modality: PSMA PET/CT | tracer: [68Ga]Ga-PSMA-11 | view: axial
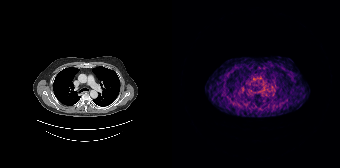
This slice has no annotated PSMA-avid lesion.